modality: PSMA PET/CT | tracer: 68Ga-PSMA | view: axial
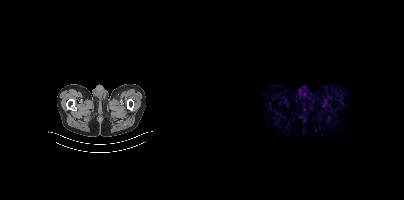
No PSMA-avid tumor lesions on this slice.